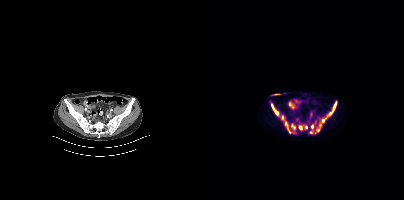
Technique: Two-panel axial: CT | PSMA PET, 18F tracer.
Findings: Coordinates are pixels of the whole 404×200 image, on the PET (right) panel. (showing 8 of 9 foci) PSMA-avid tumor lesion bounding boxes (x1, y1, x2, y2): x1=270 y1=101 x2=290 y2=133 / x1=322 y1=101 x2=337 y2=122 / x1=292 y1=124 x2=295 y2=128. Small PSMA-avid foci (2 to 4 PET voxels across) near (center x, center y): (300, 127) / (312, 126) / (306, 127) / (318, 130) / (310, 132).